Left: CT. Right: PSMA PET, same axial level, [18F]PSMA-1007 tracer. Slice 90 of 413.
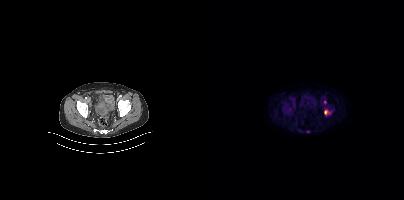
Coordinates are pixels of the whole 404×200 image, on the PET (right) panel. PSMA-avid tumor lesion bounding boxes:
| # | x0 | y0 | x1 | y1 |
|---|---|---|---|---|
| 1 | 324 | 110 | 329 | 115 |
Small PSMA-avid foci (2 to 4 PET voxels across) near (center x, center y): (324, 101); (307, 131).